Technique: Two-panel axial: CT | PSMA PET, 68Ga tracer. PET matrix 168×168, 4.1 mm in-plane voxel size.
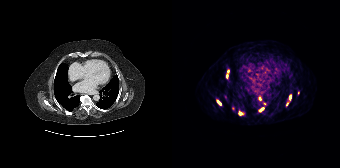
Findings: Coordinates are pixels of the whole 340×168 image, on the PET (right) panel. (showing 8 of 10 foci) PSMA-avid tumor lesion bounding boxes (x0, y0)-(x1, y1): (217, 100)-(221, 105); (259, 107)-(264, 111); (289, 95)-(291, 100); (239, 111)-(242, 115). Small PSMA-avid foci (2 to 4 PET voxels across) near (center x, center y): (260, 98); (287, 104); (226, 75); (264, 103).